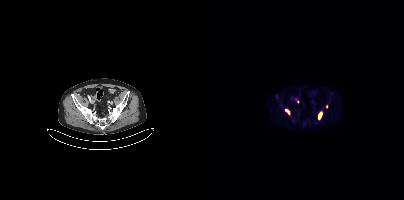
Findings: Coordinates are pixels of the whole 404×200 image, on the PET (right) panel. (showing 2 of 3 foci) PSMA-avid tumor lesion bounding box (x0,y0,x1,y1): [318,112,321,118]. Small PSMA-avid focus (2 to 4 PET voxels across) near (center x, center y): (297, 101).
Technique: Two-panel axial: CT | PSMA PET, [18F]PSMA-1007 tracer. PET matrix 200×200, 4.1 mm in-plane voxel size.